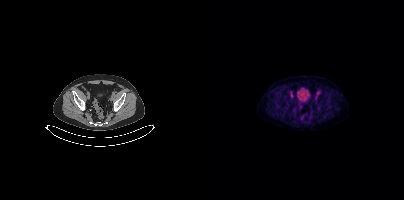
{"modality":"PSMA PET/CT","view":"axial","tracer":"[18F]PSMA-1007","image_size":[404,200],"boxes_on":"pet_panel","coord_format":"x0,y0,x1,y1","psma_avid_lesions":false}